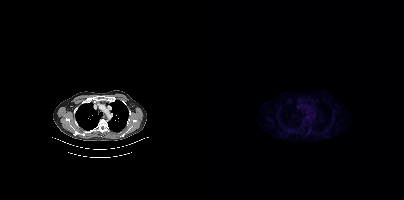
Technique: Paired axial CT (left) and PSMA PET (right), 18F-PSMA tracer. slice 323 of 427. PET matrix 200×200, 4.1 mm in-plane voxel size.
Findings: Negative for PSMA-avid disease on this slice.